Two-panel axial: CT | PSMA PET, 18F-PSMA tracer. Acquired on Siemens Biograph mCT Flow 20. PET matrix 200×200, 4.1 mm in-plane voxel size.
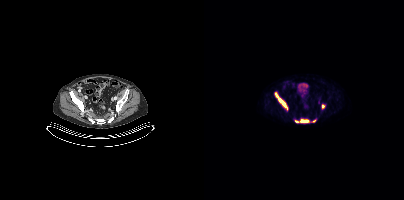
Coordinates are pixels of the whole 404×200 image, on the PET (right) panel. (showing 4 of 5 foci) PSMA-avid tumor lesion bounding boxes (x0,y0,x1,y1): [275,92,287,109]; [300,119,308,122]. Small PSMA-avid foci (2 to 4 PET voxels across) near (center x, center y): (296, 121); (322, 106).